Two-panel axial: CT | PSMA PET, 18F tracer. Slice position z = -856 mm. PET matrix 200×200, 4.1 mm in-plane voxel size.
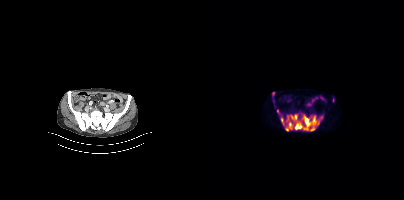
Coordinates are pixels of the whole 404×200 image, on the PET (right) panel. PSMA-avid tumor lesion bounding boxes:
| # | x0 | y0 | x1 | y1 |
|---|---|---|---|---|
| 1 | 285 | 114 | 323 | 131 |
| 2 | 281 | 117 | 284 | 125 |
| 3 | 277 | 109 | 280 | 114 |
Small PSMA-avid foci (2 to 4 PET voxels across) near (center x, center y): (273, 93); (333, 100).